Technique: Paired axial CT (left) and PSMA PET (right), 18F tracer. acquired on Siemens Biograph mCT Flow 20. PET matrix 200×200, 4.1 mm in-plane voxel size.
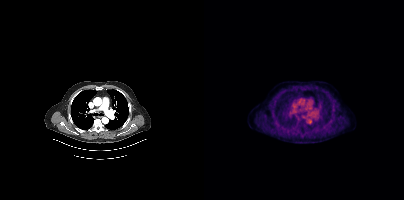
Findings: No PSMA-avid tumor lesions on this slice.